Paired axial CT (left) and PSMA PET (right), 18F tracer. PET matrix 200×200, 4.1 mm in-plane voxel size.
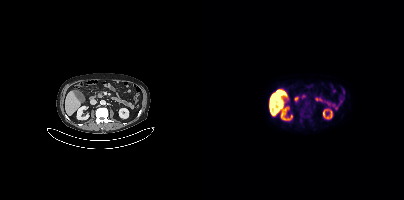
No tumor lesions annotated on this slice.